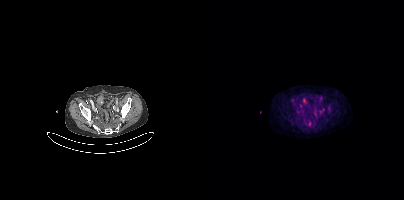
Findings: Coordinates are pixels of the whole 404×200 image, on the PET (right) panel. (showing 2 of 4 foci) Small PSMA-avid foci (2 to 4 PET voxels across) near (center x, center y): (320, 111) | (309, 123).
- Two-panel axial: CT | PSMA PET, 18F tracer
- PET matrix 200×200, 4.1 mm in-plane voxel size